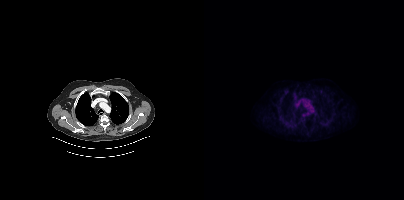
Paired axial CT (left) and PSMA PET (right), [18F]PSMA-1007 tracer. Slice 343 of 442. PET matrix 200×200, 4.1 mm in-plane voxel size. This slice has no annotated PSMA-avid lesion.